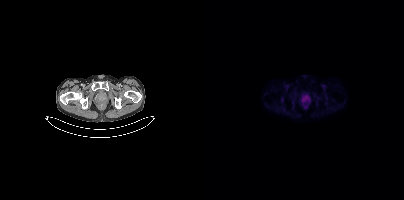
{"modality":"PSMA PET/CT","view":"axial","tracer":"[18F]PSMA-1007","image_size":[404,200],"boxes_on":"pet_panel","coord_format":"x0,y0,x1,y1","lesion_bboxes":[],"small_foci_centers":[[308,97],[303,99]]}